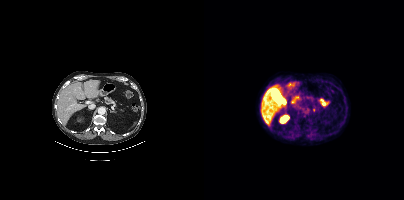
- Two-panel axial: CT | PSMA PET, 18F-PSMA tracer
- acquired on Siemens Biograph mCT Flow 20
- PET matrix 200×200, 4.1 mm in-plane voxel size
Findings: No tumor lesions annotated on this slice.